Two-panel axial: CT | PSMA PET, 18F tracer. Slice 21 of 444.
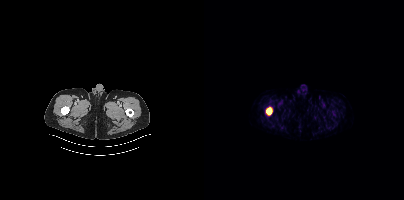
Coordinates are pixels of the whole 404×200 image, on the PET (right) panel. PSMA-avid tumor lesion bounding boxes:
| # | x0 | y0 | x1 | y1 |
|---|---|---|---|---|
| 1 | 266 | 107 | 271 | 114 |